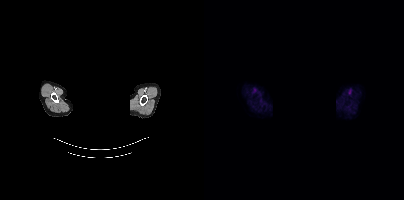
{"modality":"PSMA PET/CT","view":"axial","tracer":"[18F]PSMA-1007","image_size":[404,200],"boxes_on":"pet_panel","coord_format":"x0,y0,x1,y1","de-identification":"head region blacked out before release","psma_avid_lesions":false}